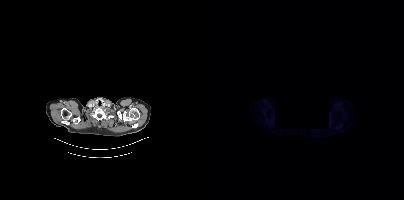
This slice has no annotated PSMA-avid lesion.
A rectangular privacy mask was applied before release.